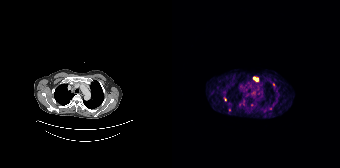
Technique: Two-panel axial: CT | PSMA PET, [68Ga]Ga-PSMA-11 tracer. acquired on Siemens Biograph 64-4R TruePoint.
Findings: Coordinates are pixels of the whole 340×168 image, on the PET (right) panel. PSMA-avid tumor lesion bounding box (x0,y0,x1,y1): [253,77,258,80]. Small PSMA-avid foci (2 to 4 PET voxels across) near (center x, center y): (273, 84) (225, 99) (270, 108) (229, 110) (251, 104).